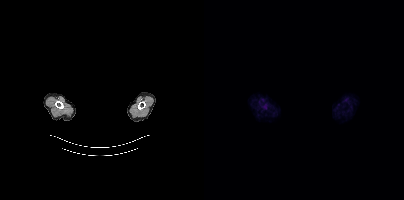
de-identification: face masked with black rectangle | modality: PSMA PET/CT | tracer: [18F]PSMA-1007 | view: axial | PET matrix: 200×200
This slice has no annotated PSMA-avid lesion.